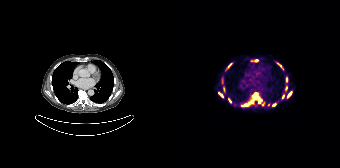
{"modality":"PSMA PET/CT","view":"axial","tracer":"68Ga","image_size":[340,168],"boxes_on":"pet_panel","coord_format":"x0,y0,x1,y1","partial":true,"lesion_bboxes":[[255,98,261,103],[287,91,291,97],[218,92,223,97],[253,92,257,96],[277,63,281,67]],"small_foci_centers":[[245,104],[229,100],[273,104],[222,81],[286,79],[256,60],[282,96],[252,101],[262,104],[229,66]]}